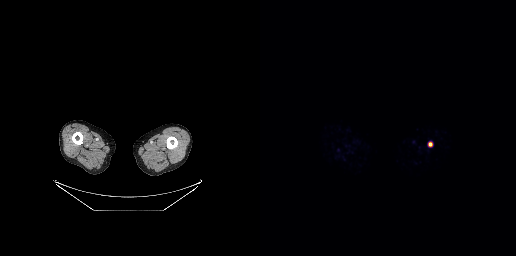
{"modality":"PSMA PET/CT","view":"axial","tracer":"[68Ga]Ga-PSMA-11","image_size":[516,256],"boxes_on":"pet_panel","coord_format":"x0,y0,x1,y1","lesion_bboxes":[[428,142,432,146]]}